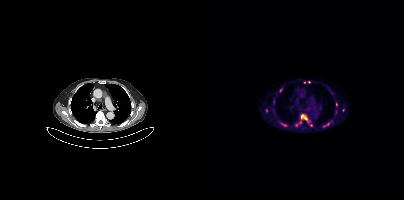
Findings: Coordinates are pixels of the whole 404×200 image, on the PET (right) panel. (showing 8 of 12 foci) PSMA-avid tumor lesion bounding boxes (x0,y0,x1,y1): [301,114,307,120] [323,122,329,127] [282,123,286,126] [279,88,282,92]. Small PSMA-avid foci (2 to 4 PET voxels across) near (center x, center y): (336, 104) (304, 82) (266, 110) (309, 81).
- Left: CT. Right: PSMA PET, same axial level, [18F]PSMA-1007 tracer